modality: PSMA PET/CT | tracer: 18F-PSMA | view: axial
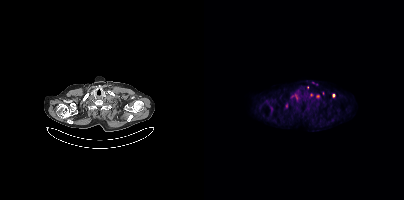
Coordinates are pixels of the whole 404×200 image, on the PET (right) panel. (showing 8 of 9 foci) Small PSMA-avid foci (2 to 4 PET voxels across) near (center x, center y): (311, 94) / (318, 96) / (333, 95) / (296, 96) / (313, 82) / (286, 105) / (316, 84) / (307, 87).